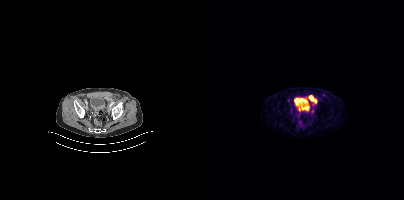
{"modality":"PSMA PET/CT","view":"axial","tracer":"[68Ga]Ga-PSMA-11","image_size":[404,200],"boxes_on":"pet_panel","coord_format":"x0,y0,x1,y1","partial":true,"lesion_bboxes":[[309,96,317,103],[304,106,308,110]]}